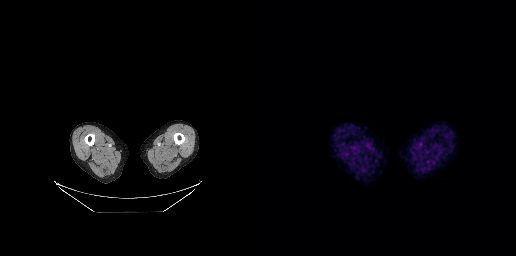
{"modality":"PSMA PET/CT","view":"axial","tracer":"[68Ga]Ga-PSMA-11","image_size":[516,256],"boxes_on":"pet_panel","coord_format":"x0,y0,x1,y1","psma_avid_lesions":false}